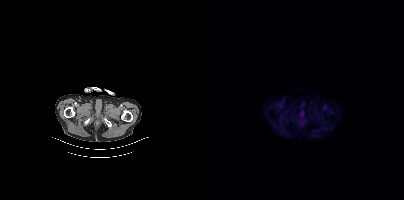
modality: PSMA PET/CT | tracer: 18F | view: axial
No tumor lesions annotated on this slice.